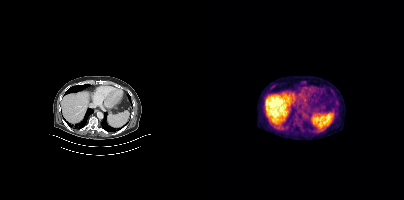
- Paired axial CT (left) and PSMA PET (right), 18F-PSMA tracer
- PET matrix 200×200, 4.1 mm in-plane voxel size
Findings: Negative for PSMA-avid disease on this slice.